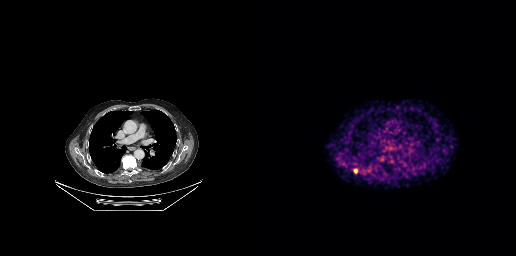
Coordinates are pixels of the whole 516×256 image, on the PET (right) panel. PSMA-avid tumor lesion bounding boxes (partial; 1 more focus not listed):
| # | x0 | y0 | x1 | y1 |
|---|---|---|---|---|
| 1 | 354 | 169 | 357 | 173 |
Small PSMA-avid focus (2 to 4 PET voxels across) near (center x, center y): (350, 133).
Paired axial CT (left) and PSMA PET (right), [68Ga]Ga-PSMA-11 tracer.